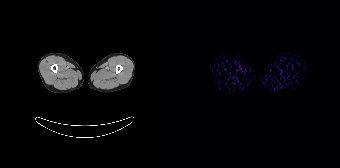
Findings: Negative for PSMA-avid disease on this slice.
- Two-panel axial: CT | PSMA PET, [68Ga]Ga-PSMA-11 tracer